Technique: Two-panel axial: CT | PSMA PET, 18F tracer.
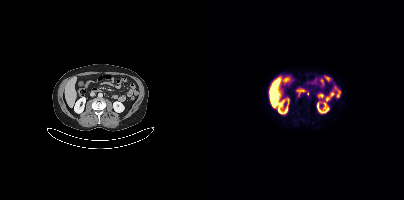
Findings: Coordinates are pixels of the whole 404×200 image, on the PET (right) panel. PSMA-avid tumor lesion bounding box (x0,y0,x1,y1): [296,94,300,98]. Small PSMA-avid focus (2 to 4 PET voxels across) near (center x, center y): (308, 93).